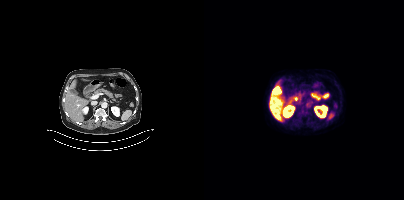
Negative for PSMA-avid disease on this slice. Two-panel axial: CT | PSMA PET, 18F tracer. Acquired on Siemens Biograph mCT Flow 20. Slice 196 of 393. PET matrix 200×200, 4.1 mm in-plane voxel size.